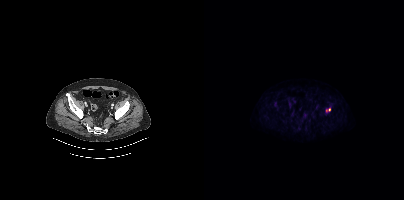
Coordinates are pixels of the whole 404×200 image, on the PET (right) panel. PSMA-avid tumor lesion bounding box (x0, y0)-(x1, y1): (326, 109)-(330, 111).
modality: PSMA PET/CT | tracer: 18F-PSMA | view: axial